Two-panel axial: CT | PSMA PET, 18F-PSMA tracer. Acquired on Siemens Biograph mCT Flow 20. PET matrix 200×200, 4.1 mm in-plane voxel size.
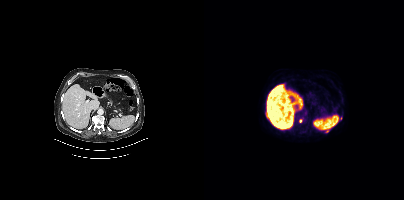
Coordinates are pixels of the whole 404×200 image, on the PET (right) panel. (showing 2 of 3 foci) Small PSMA-avid foci (2 to 4 PET voxels across) near (center x, center y): (300, 120) / (326, 131).